Left: CT. Right: PSMA PET, same axial level, 18F-PSMA tracer. Acquired on Siemens Biograph mCT Flow 20. Slice 301 of 393.
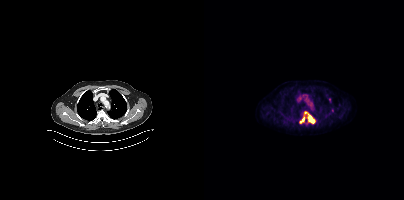
Coordinates are pixels of the whole 404×200 image, on the PET (right) panel. PSMA-avid tumor lesion bounding boxes:
| # | x0 | y0 | x1 | y1 |
|---|---|---|---|---|
| 1 | 307 | 114 | 315 | 123 |
| 2 | 300 | 112 | 306 | 123 |
Small PSMA-avid foci (2 to 4 PET voxels across) near (center x, center y): (332, 110); (329, 99).